Left: CT. Right: PSMA PET, same axial level, 18F tracer. Slice 275 of 435.
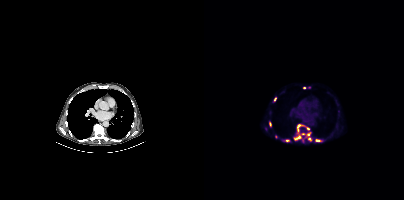
Coordinates are pixels of the whole 404×200 image, on the PET (right) panel. PSMA-avid tumor lesion bounding boxes (partial; 3 more foci not listed):
| # | x0 | y0 | x1 | y1 |
|---|---|---|---|---|
| 1 | 294 | 135 | 301 | 140 |
| 2 | 305 | 136 | 311 | 141 |
| 3 | 316 | 139 | 321 | 141 |
| 4 | 297 | 129 | 299 | 133 |
| 5 | 285 | 139 | 289 | 141 |
| 6 | 303 | 125 | 309 | 129 |
| 7 | 269 | 122 | 271 | 126 |
Small PSMA-avid foci (2 to 4 PET voxels across) near (center x, center y): (275, 99); (299, 126); (302, 141); (304, 87); (308, 134).